Paired axial CT (left) and PSMA PET (right), 18F tracer. Acquired on Siemens Biograph mCT Flow 20. Slice position z = -758 mm. PET matrix 200×200, 4.1 mm in-plane voxel size.
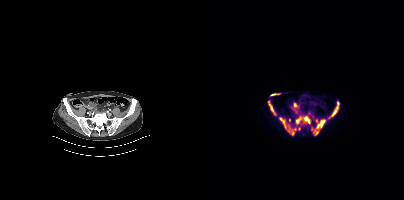
Coordinates are pixels of the whole 404×200 image, on the PET (right) panel. PSMA-avid tumor lesion bounding boxes (partial; 5 more foci not listed):
| # | x0 | y0 | x1 | y1 |
|---|---|---|---|---|
| 1 | 279 | 117 | 293 | 134 |
| 2 | 296 | 116 | 310 | 124 |
| 3 | 268 | 103 | 276 | 115 |
| 4 | 331 | 102 | 339 | 116 |
| 5 | 317 | 119 | 325 | 128 |
Small PSMA-avid focus (2 to 4 PET voxels across) near (center x, center y): (316, 133).